modality: PSMA PET/CT | tracer: 68Ga | view: axial
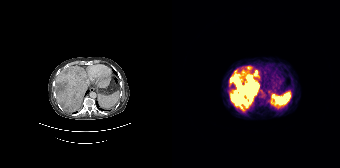
Coordinates are pixels of the whole 340×168 image, on the PET (right) panel. PSMA-avid tumor lesion bounding box (x1, y1, x2, y2): x1=229 y1=66 x2=259 y2=108.